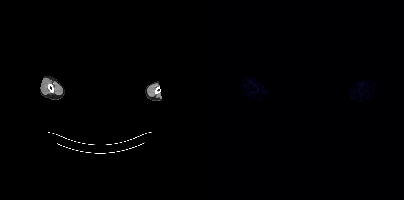
Technique: Two-panel axial: CT | PSMA PET, 18F-PSMA tracer. PET matrix 200×200, 4.1 mm in-plane voxel size.
Note: Facial anatomy redacted by setting a rectangular region of the head to black.
Findings: No PSMA-avid tumor lesions on this slice.